Paired axial CT (left) and PSMA PET (right), 18F-PSMA tracer. PET matrix 256×256, 2.7 mm in-plane voxel size.
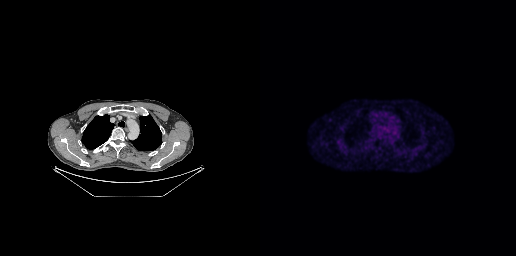
No tumor lesions annotated on this slice.